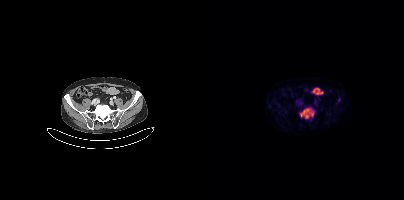
Paired axial CT (left) and PSMA PET (right), 18F tracer.
Coordinates are pixels of the whole 404×200 image, on the PET (right) panel. PSMA-avid tumor lesion bounding boxes:
| # | x0 | y0 | x1 | y1 |
|---|---|---|---|---|
| 1 | 300 | 108 | 314 | 118 |
Small PSMA-avid focus (2 to 4 PET voxels across) near (center x, center y): (338, 100).